- Paired axial CT (left) and PSMA PET (right), [18F]PSMA-1007 tracer
- PET matrix 200×200, 4.1 mm in-plane voxel size
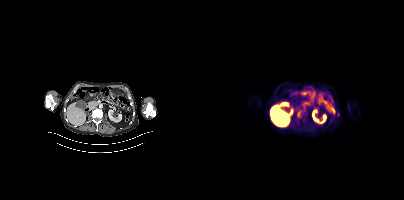
Findings: Coordinates are pixels of the whole 404×200 image, on the PET (right) panel. PSMA-avid tumor lesion bounding boxes (x1, y1, x2, y2): x1=297 y1=111 x2=301 y2=117 / x1=333 y1=108 x2=334 y2=113.